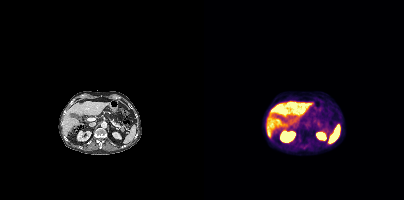
Paired axial CT (left) and PSMA PET (right), [18F]PSMA-1007 tracer. Slice 205 of 389. PET matrix 200×200, 4.1 mm in-plane voxel size. No tumor lesions annotated on this slice.